- Paired axial CT (left) and PSMA PET (right), 18F tracer
- acquired on Siemens Biograph mCT Flow 20
- slice position z = -872 mm
- PET matrix 200×200, 4.1 mm in-plane voxel size
- privacy masking over the head, with the pixels inside a rectangle set to black
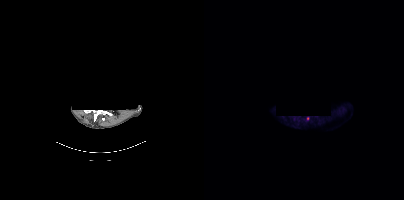
Findings: Coordinates are pixels of the whole 404×200 image, on the PET (right) panel. Small PSMA-avid focus (2 to 4 PET voxels across) near (center x, center y): (307, 118).